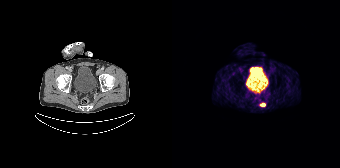
{"modality":"PSMA PET/CT","view":"axial","tracer":"68Ga","image_size":[340,168],"boxes_on":"pet_panel","coord_format":"x0,y0,x1,y1","lesion_bboxes":[[260,103,265,106]]}